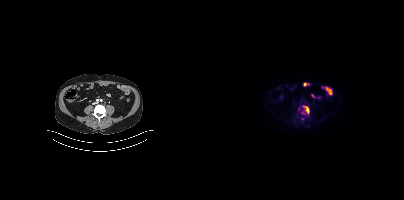
Coordinates are pixels of the whole 404×200 image, on the PET (right) panel. PSMA-avid tumor lesion bounding box (x1, y1, x2, y2): x1=302 y1=105 x2=309 y2=114. Small PSMA-avid focus (2 to 4 PET voxels across) near (center x, center y): (302, 118).